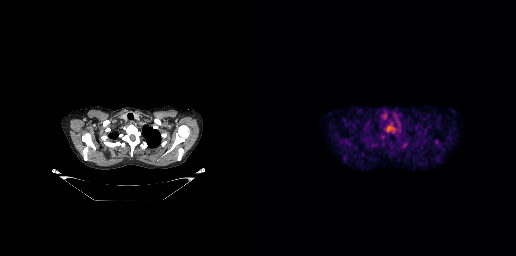
Coordinates are pixels of the whole 516×256 image, on the PET (right) panel. PSMA-avid tumor lesion bounding box (x0,y0,x1,y1): [385,123,396,132].